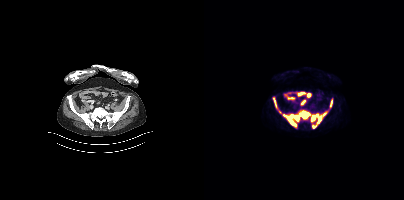
Coordinates are pixels of the whole 404×200 image, on the PET (right) panel. PSMA-avid tumor lesion bounding boxes (x0,y0,x1,y1): [283,110,321,126], [273,98,276,107], [323,111,327,115], [312,125,316,128], [330,99,332,106]. Small PSMA-avid focus (2 to 4 PET voxels across) near (center x, center y): (280, 112).